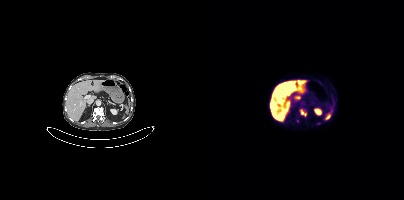
Coordinates are pixels of the whole 404×200 image, on the PET (right) panel. PSMA-avid tumor lesion bounding box (x0,y0,x1,y1): [300,109,306,116].
modality: PSMA PET/CT | tracer: 18F-PSMA | view: axial | PET matrix: 200×200